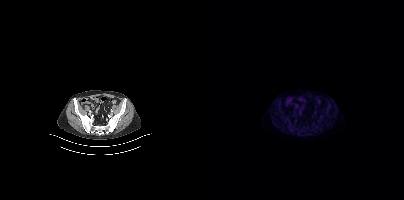
{"modality":"PSMA PET/CT","view":"axial","tracer":"18F","image_size":[404,200],"boxes_on":"pet_panel","coord_format":"x0,y0,x1,y1","psma_avid_lesions":false}